Left: CT. Right: PSMA PET, same axial level, [18F]PSMA-1007 tracer. Acquired on GE Discovery 690. Slice 135 of 299.
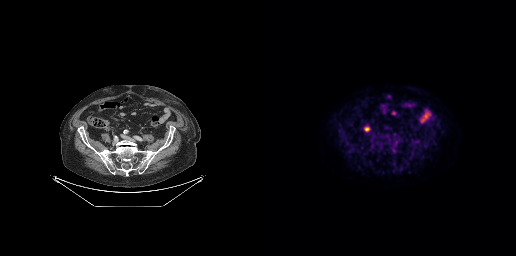
No PSMA-avid tumor lesions on this slice.